- Two-panel axial: CT | PSMA PET, 18F-PSMA tracer
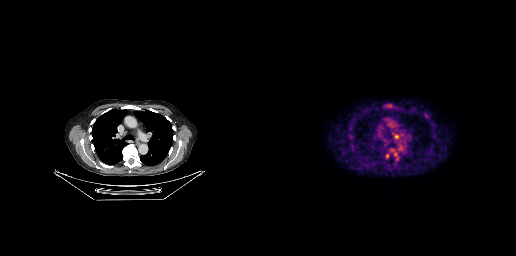
Findings: Coordinates are pixels of the whole 516×256 image, on the PET (right) panel. Small PSMA-avid focus (2 to 4 PET voxels across) near (center x, center y): (396, 136).